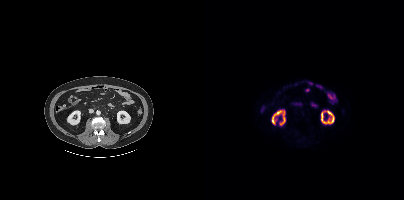
No PSMA-avid tumor lesions on this slice. Paired axial CT (left) and PSMA PET (right), [18F]PSMA-1007 tracer.